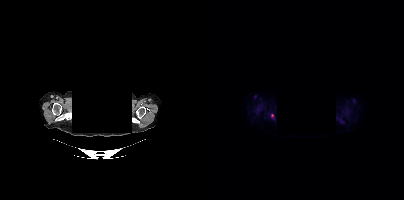
{"modality":"PSMA PET/CT","view":"axial","tracer":"18F","image_size":[404,200],"boxes_on":"pet_panel","coord_format":"x0,y0,x1,y1","lesion_bboxes":[[339,118,343,123]],"small_foci_centers":[[272,115]],"de-identification":"facial region redacted"}